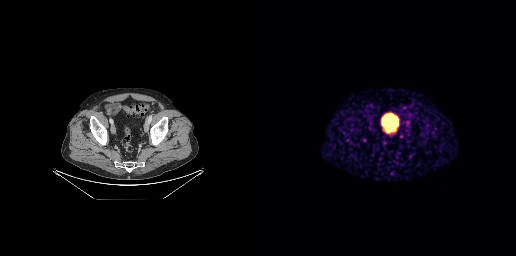
This slice has no annotated PSMA-avid lesion.
modality: PSMA PET/CT | tracer: [68Ga]Ga-PSMA-11 | view: axial | PET matrix: 256×256